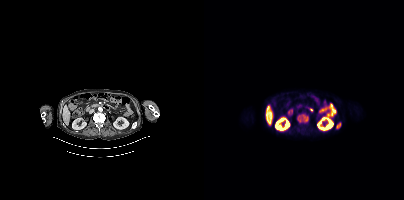
Technique: Left: CT. Right: PSMA PET, same axial level, [18F]PSMA-1007 tracer. slice 195 of 415.
Findings: Coordinates are pixels of the whole 404×200 image, on the PET (right) panel. PSMA-avid tumor lesion bounding boxes (x0, y0)-(x1, y1): (297, 114)-(308, 122) | (336, 122)-(341, 128).